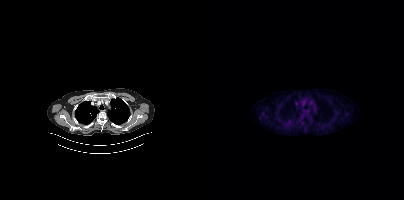
No PSMA-avid tumor lesions on this slice. Paired axial CT (left) and PSMA PET (right), [18F]PSMA-1007 tracer. Slice 328 of 423.